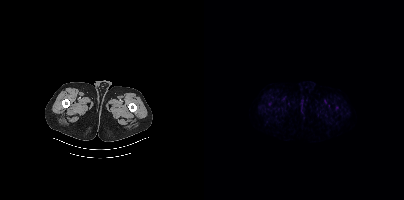
{"modality":"PSMA PET/CT","view":"axial","tracer":"18F","image_size":[404,200],"boxes_on":"pet_panel","coord_format":"x0,y0,x1,y1","psma_avid_lesions":false}